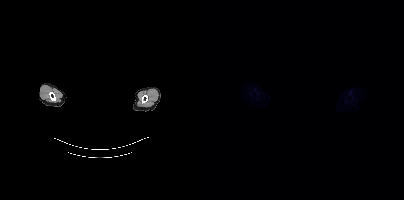
Negative for PSMA-avid disease on this slice. Privacy masking over the head, with the pixels inside a rectangle set to black. Two-panel axial: CT | PSMA PET, 18F-PSMA tracer. Acquired on Siemens Biograph mCT Flow 20. PET matrix 200×200, 4.1 mm in-plane voxel size.